Left: CT. Right: PSMA PET, same axial level, 18F tracer. Acquired on Siemens Biograph mCT Flow 20.
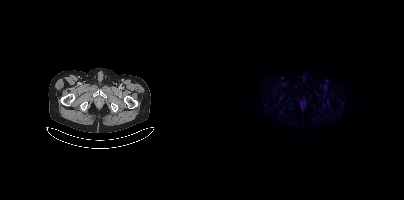
No tumor lesions annotated on this slice.